Two-panel axial: CT | PSMA PET, 18F-PSMA tracer. Slice 31 of 354.
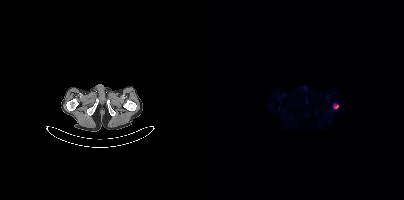
Coordinates are pixels of the whole 404×200 image, on the PET (right) panel. PSMA-avid tumor lesion bounding boxes:
| # | x0 | y0 | x1 | y1 |
|---|---|---|---|---|
| 1 | 333 | 104 | 338 | 108 |